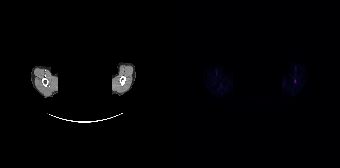
Coordinates are pixels of the whole 340×168 image, on the PET (right) panel. PSMA-avid tumor lesion bounding box (x0,y0,x1,y1): [294,79,296,83]. Left: CT. Right: PSMA PET, same axial level, [18F]PSMA-1007 tracer. Acquired on Siemens Biograph 64-4R TruePoint. Slice 148 of 165. PET matrix 168×168, 4.1 mm in-plane voxel size. De-identified by setting a box covering the face to black before release.